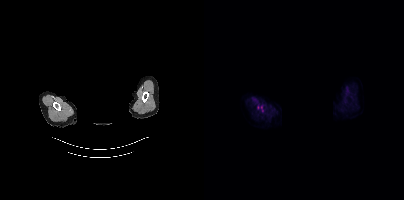
Findings: No PSMA-avid tumor lesions on this slice.
Technique: Left: CT. Right: PSMA PET, same axial level, [18F]PSMA-1007 tracer. acquired on Siemens Biograph mCT Flow 20. PET matrix 200×200, 4.1 mm in-plane voxel size.
Note: The head region is masked for de-identification.